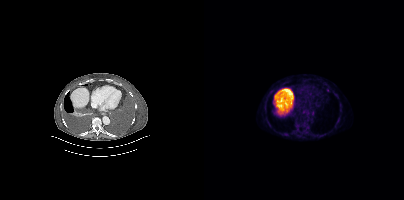
Two-panel axial: CT | PSMA PET, 18F-PSMA tracer. PET matrix 200×200, 4.1 mm in-plane voxel size. Only PSMA-avid lesion pieces thinner than 2 PET voxels on this slice (not listed).